Left: CT. Right: PSMA PET, same axial level, 18F-PSMA tracer. Acquired on Siemens Biograph mCT Flow 20. PET matrix 200×200, 4.1 mm in-plane voxel size.
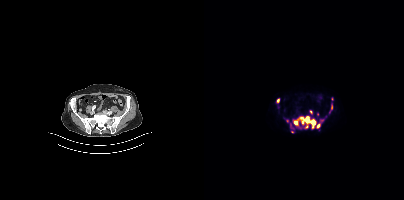
Coordinates are pixels of the whole 404×200 image, on the PET (right) panel. PSMA-avid tumor lesion bounding boxes (partial; 3 more foci not listed):
| # | x0 | y0 | x1 | y1 |
|---|---|---|---|---|
| 1 | 293 | 116 | 315 | 128 |
| 2 | 317 | 124 | 319 | 128 |
| 3 | 331 | 105 | 332 | 109 |
Small PSMA-avid foci (2 to 4 PET voxels across) near (center x, center y): (278, 100); (292, 131); (310, 111); (287, 120).